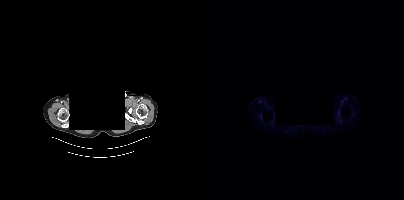
No tumor lesions annotated on this slice.
modality: PSMA PET/CT | tracer: [18F]PSMA-1007 | view: axial | PET matrix: 200×200 | de-identification: face masked with black rectangle